modality: PSMA PET/CT | tracer: [18F]PSMA-1007 | view: axial
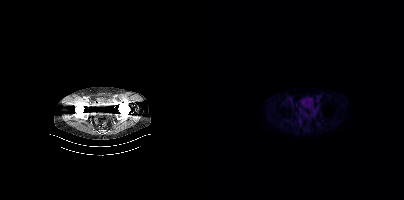
No tumor lesions annotated on this slice.